A rectangle over the head was blacked out to remove identifiable facial features.
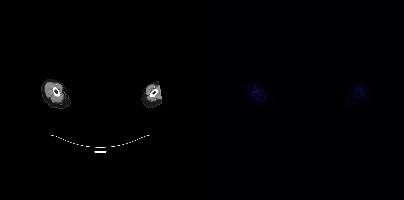
No PSMA-avid tumor lesions on this slice.